modality: PSMA PET/CT | tracer: 18F | view: axial
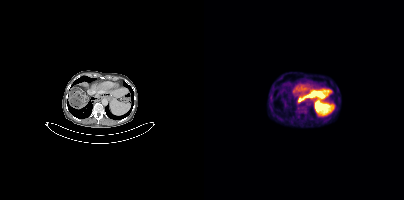
Negative for PSMA-avid disease on this slice.